Paired axial CT (left) and PSMA PET (right), 18F-PSMA tracer. PET matrix 256×256, 2.7 mm in-plane voxel size.
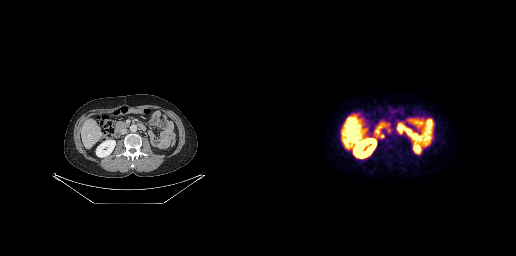
Coordinates are pixels of the whole 516×256 image, on the PET (right) panel. PSMA-avid tumor lesion bounding box (x0,y0,x1,y1): [379,133,384,138]. Small PSMA-avid focus (2 to 4 PET voxels across) near (center x, center y): (399, 131).